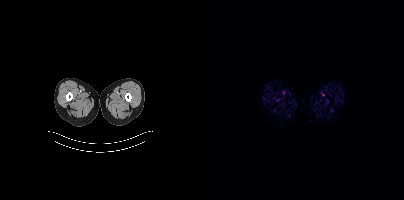
- Two-panel axial: CT | PSMA PET, 18F-PSMA tracer
- acquired on Siemens Biograph mCT Flow 20
Findings: Negative for PSMA-avid disease on this slice.